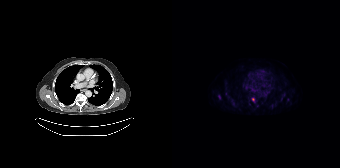
Two-panel axial: CT | PSMA PET, 18F tracer. PET matrix 168×168, 4.1 mm in-plane voxel size. Coordinates are pixels of the whole 340×168 image, on the PET (right) panel. (showing 1 of 3 foci) Small PSMA-avid focus (2 to 4 PET voxels across) near (center x, center y): (253, 99).